Two-panel axial: CT | PSMA PET, [18F]PSMA-1007 tracer. Slice position z = -536 mm. PET matrix 200×200, 4.1 mm in-plane voxel size.
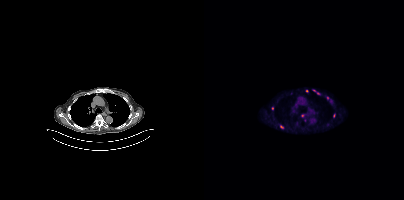
Coordinates are pixels of the whole 404×200 image, on the PET (right) panel. PSMA-avid tumor lesion bounding boxes:
| # | x0 | y0 | x1 | y1 |
|---|---|---|---|---|
| 1 | 313 | 89 | 320 | 94 |
Small PSMA-avid foci (2 to 4 PET voxels across) near (center x, center y): (281, 126); (291, 93); (334, 115); (307, 91); (272, 108); (327, 98); (302, 115).